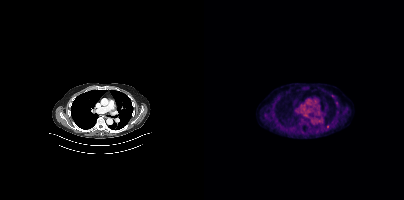
Findings: Coordinates are pixels of the whole 404×200 image, on the PET (right) panel. PSMA-avid tumor lesion bounding box (x1, y1, x2, y2): x1=326 y1=125 x2=329 y2=129. Small PSMA-avid foci (2 to 4 PET voxels across) near (center x, center y): (318, 121); (332, 95).
- Left: CT. Right: PSMA PET, same axial level, 18F-PSMA tracer
- acquired on Siemens Biograph mCT Flow 20
- PET matrix 200×200, 4.1 mm in-plane voxel size